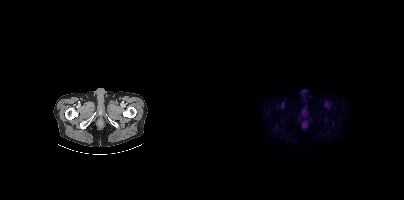
{"modality":"PSMA PET/CT","view":"axial","tracer":"18F","image_size":[404,200],"boxes_on":"pet_panel","coord_format":"x0,y0,x1,y1","psma_avid_lesions":false}